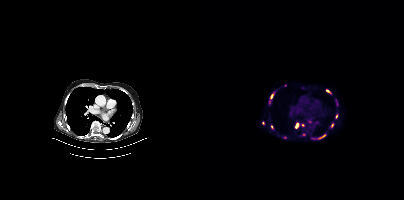
modality: PSMA PET/CT | tracer: 68Ga-PSMA | view: axial
Coordinates are pixels of the whole 404×200 image, on the PET (right) panel. (showing 12 of 15 foci) PSMA-avid tumor lesion bounding boxes (x1, y1, x2, y2): x1=295 y1=123 x2=298 y2=128 | x1=319 y1=134 x2=325 y2=138 | x1=270 y1=94 x2=273 y2=98 | x1=331 y1=123 x2=333 y2=127 | x1=326 y1=90 x2=330 y2=92. Small PSMA-avid foci (2 to 4 PET voxels across) near (center x, center y): (303, 125) | (271, 126) | (336, 102) | (336, 116) | (303, 134) | (284, 137) | (312, 138).